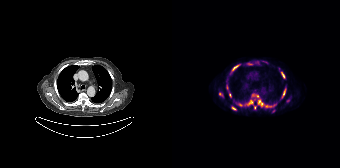
- Paired axial CT (left) and PSMA PET (right), [18F]PSMA-1007 tracer
- acquired on Siemens Biograph 64-4R TruePoint
- slice 123 of 165
Findings: Coordinates are pixels of the whole 340×168 image, on the PET (right) panel. (showing 14 of 16 foci) PSMA-avid tumor lesion bounding boxes (x0, y0)-(x1, y1): (257, 99)-(264, 106) | (246, 100)-(253, 105) | (231, 65)-(238, 72) | (252, 94)-(258, 97) | (282, 88)-(286, 97) | (266, 104)-(274, 107) | (281, 72)-(285, 78) | (232, 106)-(236, 110) | (238, 103)-(242, 106) | (229, 93)-(231, 97) | (226, 85)-(228, 89). Small PSMA-avid foci (2 to 4 PET voxels across) near (center x, center y): (255, 107) | (219, 94) | (287, 100).